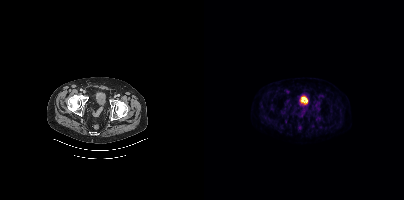
This slice has no annotated PSMA-avid lesion.